- Two-panel axial: CT | PSMA PET, [18F]PSMA-1007 tracer
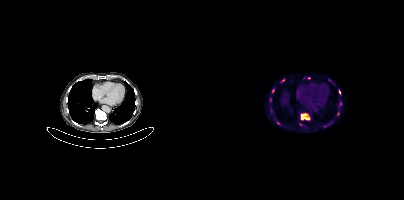
Findings: Coordinates are pixels of the whole 404×200 image, on the PET (right) panel. (showing 6 of 9 foci) PSMA-avid tumor lesion bounding boxes (x1, y1, x2, y2): x1=301 y1=113 x2=309 y2=119 / x1=339 y1=90 x2=340 y2=94. Small PSMA-avid foci (2 to 4 PET voxels across) near (center x, center y): (282, 80) / (273, 90) / (340, 103) / (338, 113).